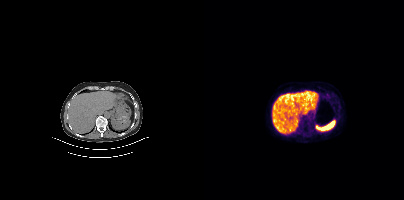
Technique: Two-panel axial: CT | PSMA PET, 68Ga tracer. PET matrix 200×200, 4.1 mm in-plane voxel size.
Findings: This slice has no annotated PSMA-avid lesion.